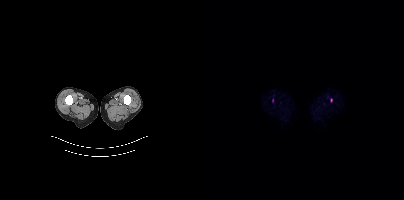
Paired axial CT (left) and PSMA PET (right), 18F tracer. Acquired on Siemens Biograph mCT Flow 20. PET matrix 200×200, 4.1 mm in-plane voxel size. Coordinates are pixels of the whole 404×200 image, on the PET (right) panel. (showing 1 of 2 foci) Small PSMA-avid focus (2 to 4 PET voxels across) near (center x, center y): (331, 100).